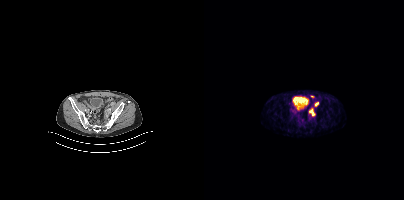
Coordinates are pixels of the whole 404×200 image, on the PET (right) panel. PSMA-avid tumor lesion bounding boxes (x1, y1, x2, y2): x1=309 y1=108 x2=315 y2=115; x1=315 y1=102 x2=318 y2=106. Small PSMA-avid foci (2 to 4 PET voxels across) near (center x, center y): (298, 107); (312, 96).